Technique: Two-panel axial: CT | PSMA PET, [68Ga]Ga-PSMA-11 tracer. acquired on Siemens Biograph mCT Flow 20. slice position z = -1251 mm.
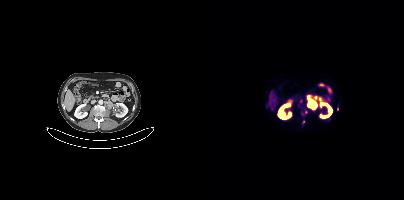
Findings: Coordinates are pixels of the whole 404×200 image, on the PET (right) panel. (showing 2 of 3 foci) PSMA-avid tumor lesion bounding box (x1, y1, x2, y2): x1=299 y1=99 x2=302 y2=104. Small PSMA-avid focus (2 to 4 PET voxels across) near (center x, center y): (337, 105).